Left: CT. Right: PSMA PET, same axial level, [68Ga]Ga-PSMA-11 tracer. Slice 105 of 389. PET matrix 200×200, 4.1 mm in-plane voxel size.
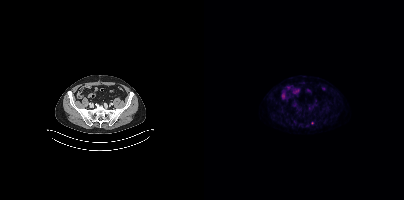
Only PSMA-avid lesion pieces thinner than 2 PET voxels on this slice (not listed).